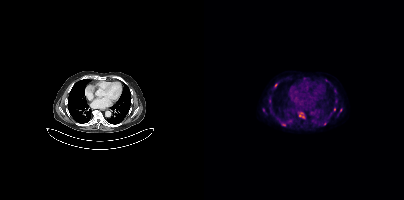
Findings: Coordinates are pixels of the whole 404×200 image, on the PET (right) panel. (showing 9 of 10 foci) PSMA-avid tumor lesion bounding box (x1, y1, x2, y2): x1=299 y1=112 x2=304 y2=118. Small PSMA-avid foci (2 to 4 PET voxels across) near (center x, center y): (270, 100) | (283, 124) | (334, 109) | (263, 110) | (340, 110) | (275, 85) | (326, 80) | (324, 123).
- Paired axial CT (left) and PSMA PET (right), 18F tracer
- acquired on Siemens Biograph mCT Flow 20